- Two-panel axial: CT | PSMA PET, 18F tracer
- PET matrix 200×200, 4.1 mm in-plane voxel size
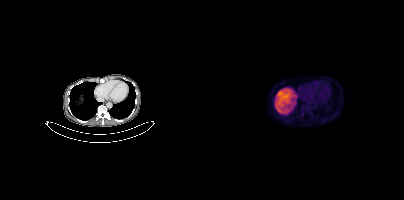
Findings: Coordinates are pixels of the whole 404×200 image, on the PET (right) panel. Small PSMA-avid foci (2 to 4 PET voxels across) near (center x, center y): (302, 114); (308, 107); (315, 116).